Paired axial CT (left) and PSMA PET (right), 18F-PSMA tracer.
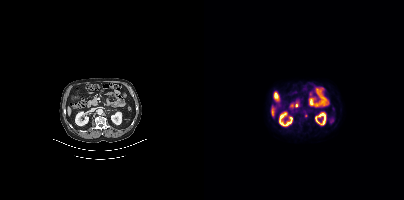
Only PSMA-avid lesion pieces thinner than 2 PET voxels on this slice (not listed).